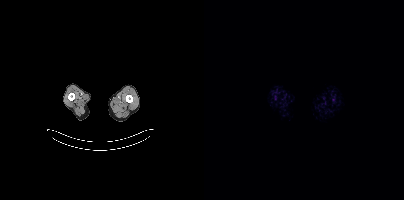
No PSMA-avid tumor lesions on this slice. Left: CT. Right: PSMA PET, same axial level, 18F tracer. Acquired on Siemens Biograph mCT Flow 20.